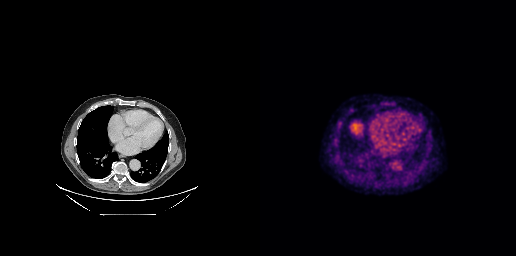
Negative for PSMA-avid disease on this slice. Two-panel axial: CT | PSMA PET, 18F-PSMA tracer. Acquired on GE Discovery 690. Slice position z = -351 mm. PET matrix 256×256, 2.7 mm in-plane voxel size.